Technique: Left: CT. Right: PSMA PET, same axial level, 18F-PSMA tracer. slice 165 of 448. PET matrix 200×200, 4.1 mm in-plane voxel size.
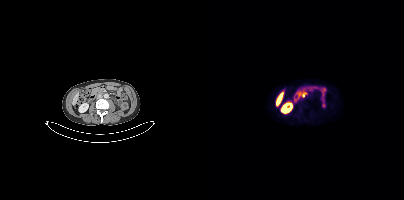
Findings: Only PSMA-avid lesion pieces thinner than 2 PET voxels on this slice (not listed).